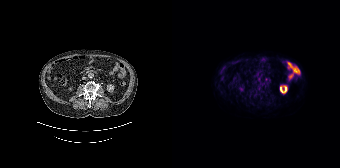
{"modality":"PSMA PET/CT","view":"axial","tracer":"18F-PSMA","image_size":[340,168],"boxes_on":"pet_panel","coord_format":"x0,y0,x1,y1","lesion_bboxes":[],"small_foci_centers":[[266,79]]}